modality: PSMA PET/CT | tracer: 18F | view: axial
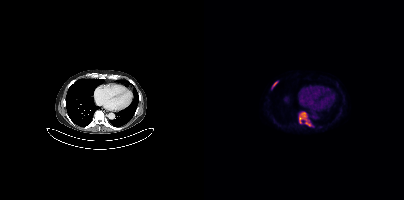
Coordinates are pixels of the whole 404×200 image, on the PET (right) panel. PSMA-avid tumor lesion bounding boxes (x1, y1, x2, y2): x1=299 y1=112 x2=311 y2=126 | x1=272 y1=81 x2=277 y2=88.